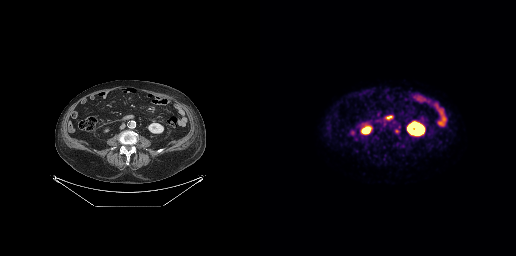
{"image_size":[516,256],"boxes_on":"pet_panel","coord_format":"x0,y0,x1,y1","lesion_bboxes":[],"small_foci_centers":[[397,131]],"modality":"PSMA PET/CT","view":"axial","tracer":"18F-PSMA"}